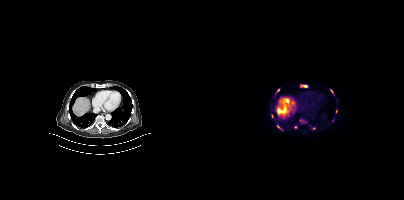
{"modality":"PSMA PET/CT","view":"axial","tracer":"18F","image_size":[404,200],"boxes_on":"pet_panel","coord_format":"x0,y0,x1,y1","partial":true,"lesion_bboxes":[[277,125,282,130]],"small_foci_centers":[[305,86],[278,90],[331,91]]}